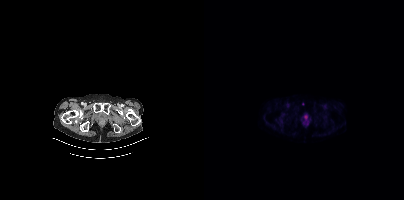
Coordinates are pixels of the whole 404×200 image, on the PET (right) panel. Small PSMA-avid focus (2 to 4 PET voxels across) near (center x, center y): (303, 104).
modality: PSMA PET/CT | tracer: [68Ga]Ga-PSMA-11 | view: axial